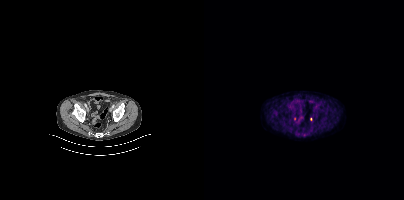
No PSMA-avid tumor lesions on this slice.